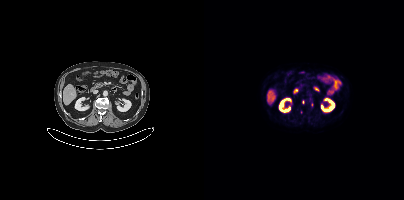
Findings: Coordinates are pixels of the whole 404×200 image, on the PET (right) panel. (showing 1 of 2 foci) Small PSMA-avid focus (2 to 4 PET voxels across) near (center x, center y): (312, 104).
- Two-panel axial: CT | PSMA PET, [18F]PSMA-1007 tracer
- acquired on Siemens Biograph mCT Flow 20
- PET matrix 200×200, 4.1 mm in-plane voxel size